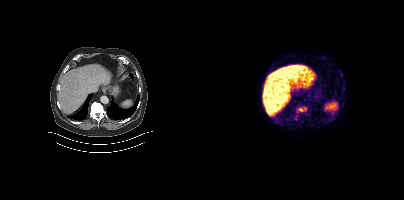
Technique: Two-panel axial: CT | PSMA PET, 18F tracer. PET matrix 200×200, 4.1 mm in-plane voxel size.
Findings: Coordinates are pixels of the whole 404×200 image, on the PET (right) panel. (showing 1 of 2 foci) PSMA-avid tumor lesion bounding box (x0, y0)-(x1, y1): (299, 106)-(306, 111).